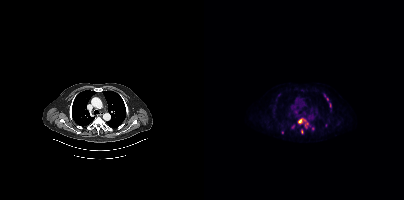
- Left: CT. Right: PSMA PET, same axial level, 18F-PSMA tracer
- slice position z = -926 mm
- PET matrix 200×200, 4.1 mm in-plane voxel size
Findings: Coordinates are pixels of the whole 404×200 image, on the PET (right) panel. (showing 7 of 9 foci) PSMA-avid tumor lesion bounding boxes (x0, y0)-(x1, y1): (299, 119)-(303, 123); (305, 121)-(308, 127); (301, 129)-(303, 133); (324, 95)-(328, 100); (311, 126)-(314, 130); (330, 103)-(331, 107). Small PSMA-avid focus (2 to 4 PET voxels across) near (center x, center y): (292, 126).